Paired axial CT (left) and PSMA PET (right), 18F tracer.
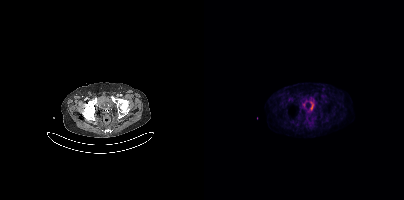
This slice has no annotated PSMA-avid lesion.